Technique: Left: CT. Right: PSMA PET, same axial level, 18F tracer. slice position z = -841 mm. PET matrix 200×200, 4.1 mm in-plane voxel size.
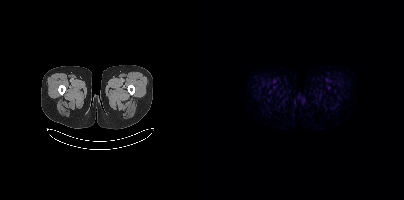
Findings: This slice has no annotated PSMA-avid lesion.